Left: CT. Right: PSMA PET, same axial level, 18F tracer. PET matrix 168×168, 4.1 mm in-plane voxel size.
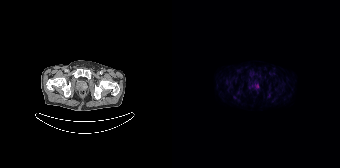
Coordinates are pixels of the whole 340×168 image, on the PET (right) panel. PSMA-avid tumor lesion bounding boxes:
| # | x0 | y0 | x1 | y1 |
|---|---|---|---|---|
| 1 | 255 | 84 | 258 | 88 |